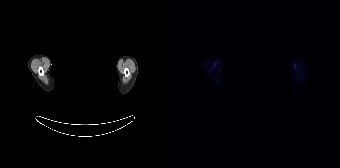
Findings: No tumor lesions annotated on this slice.
- face de-identified by blanking a block of the head
- Two-panel axial: CT | PSMA PET, 18F-PSMA tracer
- acquired on Siemens Biograph 64-4R TruePoint
- PET matrix 168×168, 4.1 mm in-plane voxel size